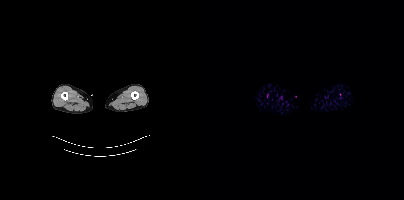
{"modality":"PSMA PET/CT","view":"axial","tracer":"18F-PSMA","image_size":[404,200],"boxes_on":"pet_panel","coord_format":"x0,y0,x1,y1","psma_avid_lesions":false}